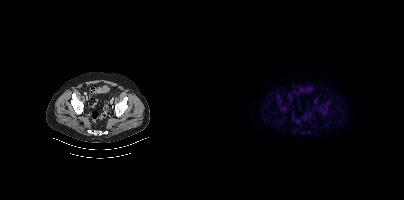
Coordinates are pixels of the whole 404×200 image, on the PET (right) panel. PSMA-avid tumor lesion bounding boxes (x0,y0,x1,y1): [320,108,326,115] [279,107,286,111] [276,95,280,102] [325,101,329,105] [307,130,310,134]. Left: CT. Right: PSMA PET, same axial level, 18F-PSMA tracer. Acquired on Siemens Biograph mCT Flow 20.